- Two-panel axial: CT | PSMA PET, [18F]PSMA-1007 tracer
- PET matrix 256×256, 2.7 mm in-plane voxel size
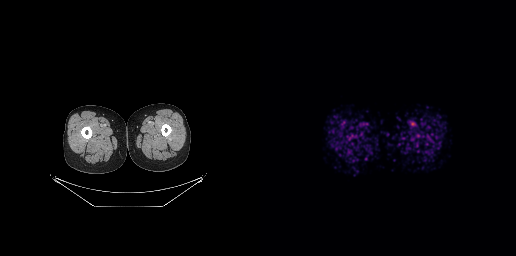
Findings: No PSMA-avid tumor lesions on this slice.